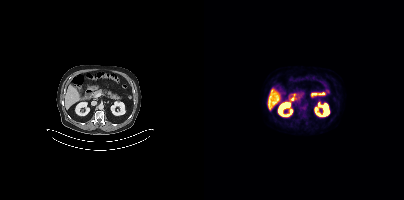
Technique: Paired axial CT (left) and PSMA PET (right), 18F-PSMA tracer. slice 192 of 389.
Findings: This slice has no annotated PSMA-avid lesion.